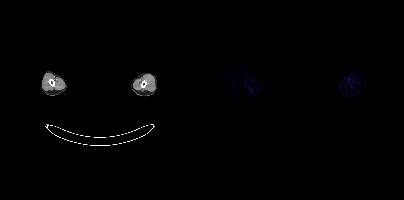
Technique: Left: CT. Right: PSMA PET, same axial level, [18F]PSMA-1007 tracer. slice 388 of 393. PET matrix 200×200, 4.1 mm in-plane voxel size.
Note: Privacy masking over the head, with the pixels inside a rectangle set to black.
Findings: No PSMA-avid tumor lesions on this slice.